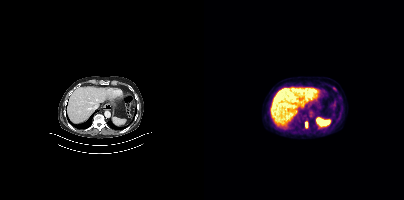
Paired axial CT (left) and PSMA PET (right), 18F tracer. Acquired on Siemens Biograph mCT Flow 20. PET matrix 200×200, 4.1 mm in-plane voxel size. Coordinates are pixels of the whole 404×200 image, on the PET (right) panel. PSMA-avid tumor lesion bounding box (x0, y0)-(x1, y1): (305, 122)-(307, 127).